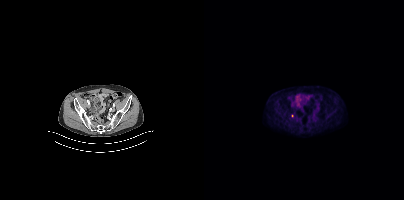
Coordinates are pixels of the whole 404×200 image, on the PET (right) panel. Small PSMA-avid focus (2 to 4 PET voxels across) near (center x, center y): (292, 116).